An anonymization step blacked out a rectangle over the head in this scan. Paired axial CT (left) and PSMA PET (right), 18F-PSMA tracer.
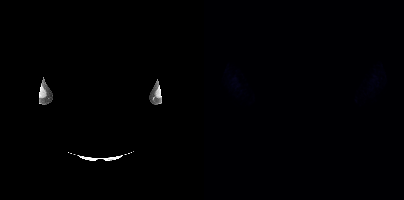
Negative for PSMA-avid disease on this slice.